Paired axial CT (left) and PSMA PET (right), [68Ga]Ga-PSMA-11 tracer. Acquired on Siemens Biograph 64-4R TruePoint. Slice 27 of 165. PET matrix 168×168, 4.1 mm in-plane voxel size.
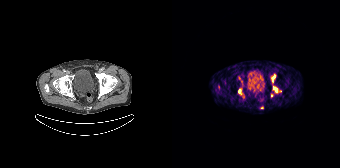
Coordinates are pixels of the whole 340×168 image, on the PET (right) panel. (showing 6 of 8 foci) PSMA-avid tumor lesion bounding boxes (x0,y0,x1,y1): [238,88,242,94], [273,86,277,92], [271,74,275,82], [239,77,242,84]. Small PSMA-avid foci (2 to 4 PET voxels across) near (center x, center y): (271, 95), (262, 107).